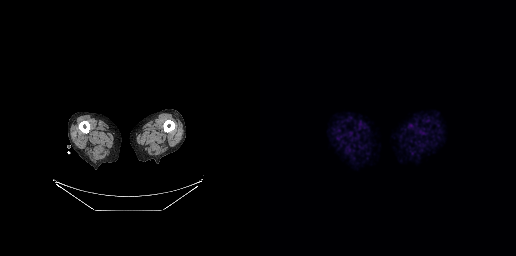
This slice has no annotated PSMA-avid lesion. Paired axial CT (left) and PSMA PET (right), 18F tracer. Slice position z = -830 mm.